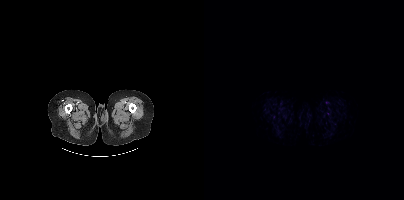
This slice has no annotated PSMA-avid lesion.